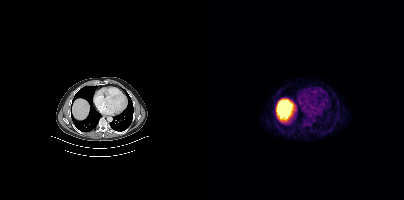
{"modality":"PSMA PET/CT","view":"axial","tracer":"18F-PSMA","image_size":[404,200],"boxes_on":"pet_panel","coord_format":"x0,y0,x1,y1","psma_avid_lesions":false}